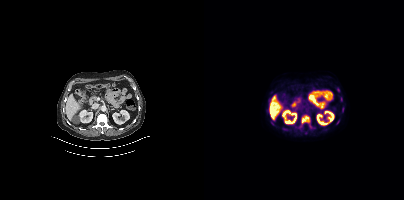
{"modality":"PSMA PET/CT","view":"axial","tracer":"[18F]PSMA-1007","image_size":[404,200],"boxes_on":"pet_panel","coord_format":"x0,y0,x1,y1","partial":true,"lesion_bboxes":[[301,115,310,124],[342,107,344,111],[336,120,339,124]],"small_foci_centers":[[338,89]]}